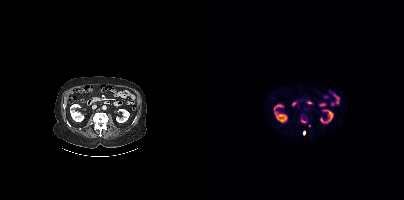
{"modality":"PSMA PET/CT","view":"axial","tracer":"18F","image_size":[404,200],"boxes_on":"pet_panel","coord_format":"x0,y0,x1,y1","lesion_bboxes":[],"small_foci_centers":[[304,132]]}